Technique: Two-panel axial: CT | PSMA PET, [18F]PSMA-1007 tracer. acquired on Siemens Biograph mCT Flow 20. slice 253 of 429.
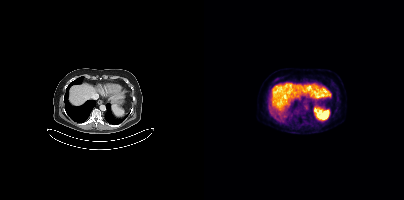
Findings: This slice has no annotated PSMA-avid lesion.